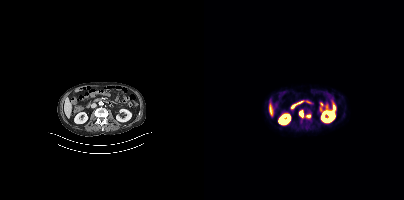
{"modality":"PSMA PET/CT","view":"axial","tracer":"18F","image_size":[404,200],"boxes_on":"pet_panel","coord_format":"x0,y0,x1,y1","lesion_bboxes":[[299,110,303,116],[305,114,311,118]],"small_foci_centers":[[301,120],[309,111]]}